Paired axial CT (left) and PSMA PET (right), 18F tracer. Acquired on Siemens Biograph mCT Flow 20. Slice position z = -592 mm. PET matrix 200×200, 4.1 mm in-plane voxel size.
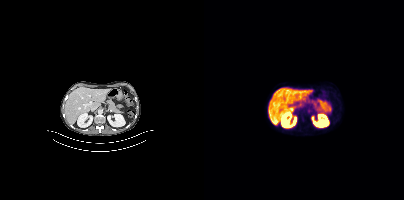
No PSMA-avid tumor lesions on this slice.